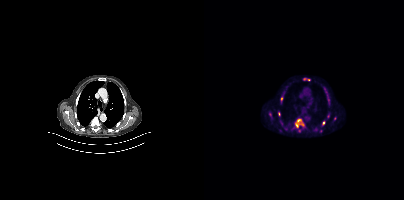
{"image_size":[404,200],"boxes_on":"pet_panel","coord_format":"x0,y0,x1,y1","lesion_bboxes":[[293,118,305,132],[303,78,310,80],[327,94,329,103],[278,111,280,116],[322,120,325,125],[269,113,272,117]],"small_foci_centers":[[328,116],[281,98]],"modality":"PSMA PET/CT","view":"axial","tracer":"18F"}